Paired axial CT (left) and PSMA PET (right), 18F tracer. Slice position z = -1232 mm.
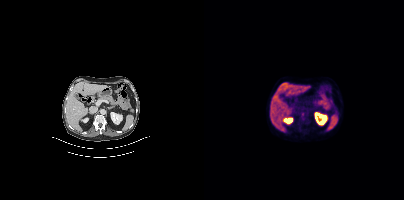
Only PSMA-avid lesion pieces thinner than 2 PET voxels on this slice (not listed).